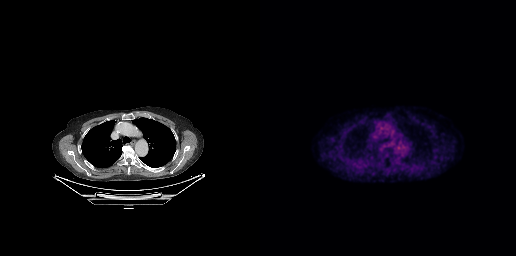
Findings: This slice has no annotated PSMA-avid lesion.
- Left: CT. Right: PSMA PET, same axial level, [18F]PSMA-1007 tracer